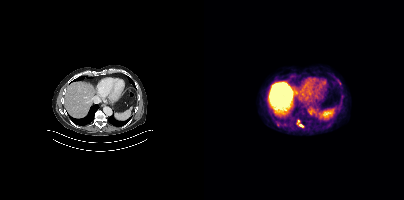
Paired axial CT (left) and PSMA PET (right), 18F-PSMA tracer. Acquired on Siemens Biograph mCT Flow 20. Slice 259 of 429. PET matrix 200×200, 4.1 mm in-plane voxel size. Coordinates are pixels of the whole 404×200 image, on the PET (right) panel. PSMA-avid tumor lesion bounding box (x0,y0,x1,y1): [299,124,303,127]. Small PSMA-avid foci (2 to 4 PET voxels across) near (center x, center y): (298, 121), (339, 83).